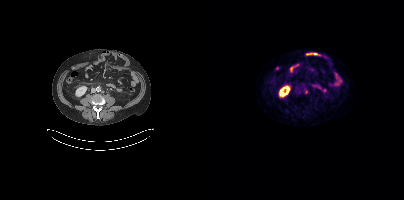
Left: CT. Right: PSMA PET, same axial level, 18F-PSMA tracer. Slice 176 of 435. Coordinates are pixels of the whole 404×200 image, on the PET (right) panel. Small PSMA-avid focus (2 to 4 PET voxels across) near (center x, center y): (305, 91).